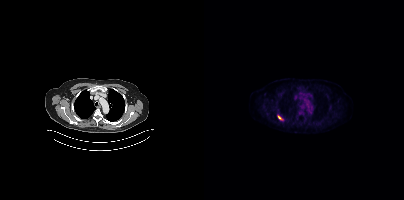
{"modality":"PSMA PET/CT","view":"axial","tracer":"18F-PSMA","image_size":[404,200],"boxes_on":"pet_panel","coord_format":"x0,y0,x1,y1","lesion_bboxes":[[277,115,283,120]]}